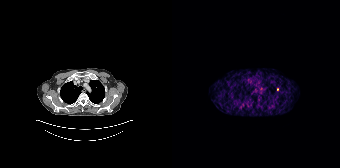
Coordinates are pixels of the whole 340×168 image, on the PET (right) panel. Small PSMA-avid foci (2 to 4 PET voxels across) near (center x, center y): (240, 107); (277, 89).